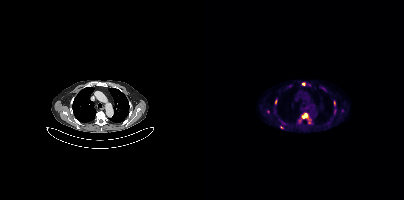
- Paired axial CT (left) and PSMA PET (right), 18F-PSMA tracer
- slice 311 of 415
Findings: Coordinates are pixels of the whole 404×200 image, on the PET (right) panel. (showing 5 of 9 foci) PSMA-avid tumor lesion bounding boxes (x0,y0,x1,y1): [302,113,308,119], [334,101,335,105]. Small PSMA-avid foci (2 to 4 PET voxels across) near (center x, center y): (303, 84), (276, 101), (281, 127).